Left: CT. Right: PSMA PET, same axial level, 18F tracer. Slice position z = -1349 mm.
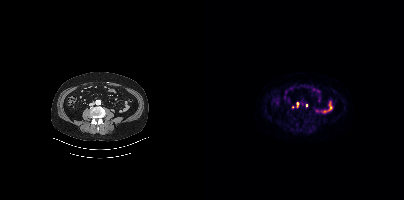
Coordinates are pixels of the whole 404×200 image, on the PET (right) panel. (showing 1 of 3 foci) Small PSMA-avid focus (2 to 4 PET voxels across) near (center x, center y): (297, 104).